Two-panel axial: CT | PSMA PET, [18F]PSMA-1007 tracer. Acquired on Siemens Biograph mCT Flow 20. PET matrix 200×200, 4.1 mm in-plane voxel size.
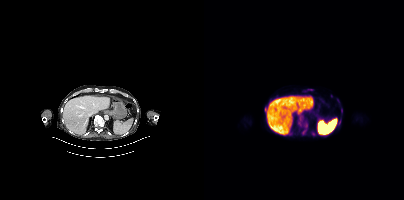
Coordinates are pixels of the whole 404×200 image, on the PET (right) panel. (showing 10 of 11 foci) PSMA-avid tumor lesion bounding boxes (x1, y1, x2, y2): x1=302 y1=122 x2=307 y2=134; x1=307 y1=88 x2=313 y2=91; x1=265 y1=108 x2=267 y2=112; x1=299 y1=116 x2=302 y2=120. Small PSMA-avid foci (2 to 4 PET voxels across) near (center x, center y): (341, 111); (313, 134); (340, 120); (299, 123); (337, 100); (331, 95).